- Paired axial CT (left) and PSMA PET (right), [18F]PSMA-1007 tracer
- acquired on Siemens Biograph mCT Flow 20
- slice 220 of 403
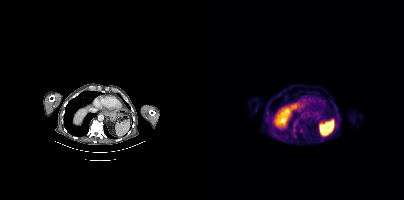
Findings: Coordinates are pixels of the whole 404×200 image, on the PET (right) panel. Small PSMA-avid focus (2 to 4 PET voxels across) near (center x, center y): (301, 130).